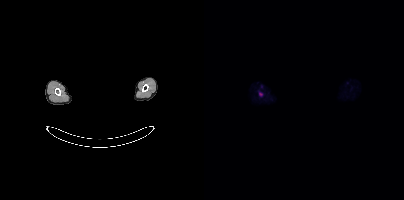
de-identification: face masked with black rectangle | modality: PSMA PET/CT | tracer: 18F | view: axial
Coordinates are pixels of the whole 404×200 image, on the PET (right) panel. PSMA-avid tumor lesion bounding box (x0,y0,x1,y1): [259,92,262,96].